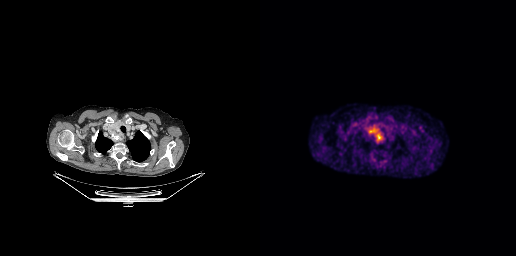
Paired axial CT (left) and PSMA PET (right), 18F tracer. Acquired on GE Discovery 690. Slice 217 of 263. PET matrix 256×256, 2.7 mm in-plane voxel size. Coordinates are pixels of the whole 516×256 image, on the PET (right) panel. PSMA-avid tumor lesion bounding box (x0,y0,x1,y1): [367,126,383,142].